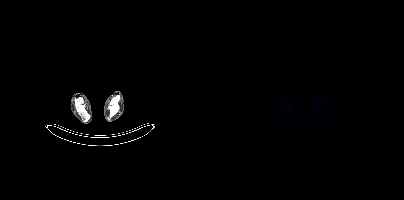
Negative for PSMA-avid disease on this slice. Left: CT. Right: PSMA PET, same axial level, 18F tracer. Slice position z = -1867 mm.